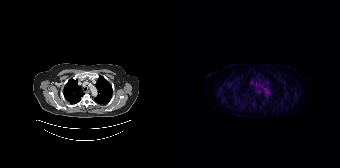
This slice has no annotated PSMA-avid lesion.